Paired axial CT (left) and PSMA PET (right), [18F]PSMA-1007 tracer. Acquired on Siemens Biograph mCT Flow 20. Slice 289 of 381. PET matrix 200×200, 4.1 mm in-plane voxel size.
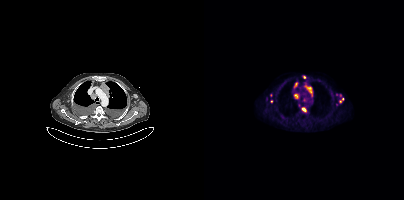
Coordinates are pixels of the whole 404×200 image, on the PET (right) panel. PSMA-avid tumor lesion bounding boxes (x0, y0)-(x1, y1): (305, 85)-(312, 96) | (302, 107)-(306, 112) | (294, 94)-(298, 98) | (294, 82)-(297, 87) | (336, 94)-(340, 96). Small PSMA-avid foci (2 to 4 PET voxels across) near (center x, center y): (304, 77) | (271, 101) | (270, 95) | (342, 98) | (340, 101).